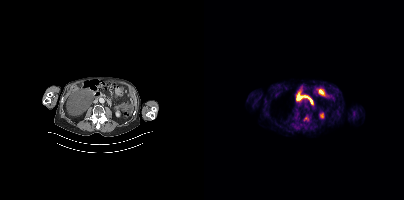
Coordinates are pixels of the whole 404×200 image, on the PET (right) panel. PSMA-avid tumor lesion bounding box (x0, y0)-(x1, y1): (304, 117)-(308, 120).